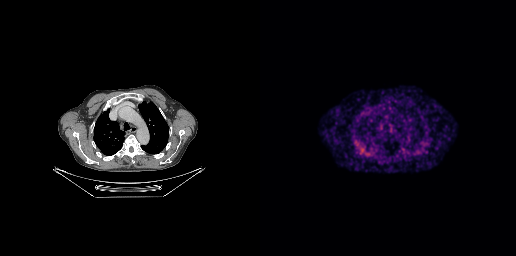
No PSMA-avid tumor lesions on this slice. Two-panel axial: CT | PSMA PET, [68Ga]Ga-PSMA-11 tracer.